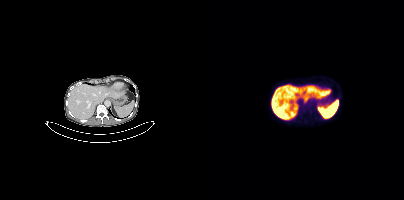
No PSMA-avid tumor lesions on this slice.